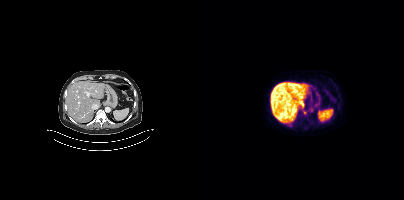
Coordinates are pixels of the whole 404×200 image, on the PET (right) panel. PSMA-avid tumor lesion bounding box (x0,y0,x1,y1): [302,110,306,114].